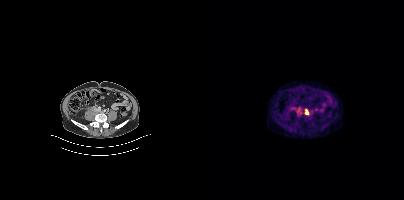
Coordinates are pixels of the whole 404×200 image, on the PET (right) panel. PSMA-avid tumor lesion bounding boxes (x0, y0)-(x1, y1): (296, 108)-(301, 113) / (305, 109)-(308, 114).